Two-panel axial: CT | PSMA PET, 18F tracer. Slice 71 of 377. PET matrix 200×200, 4.1 mm in-plane voxel size.
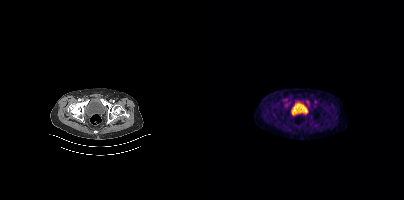
No PSMA-avid tumor lesions on this slice.